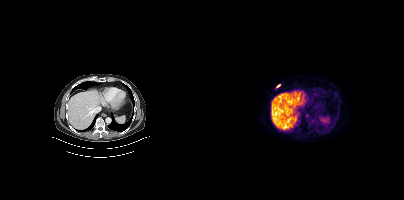
Coordinates are pixels of the whole 404×200 image, on the PET (right) panel. Small PSMA-avid focus (2 to 4 PET voxels across) near (center x, center y): (278, 85).